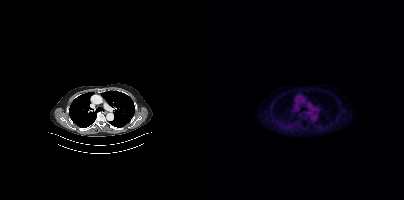
Negative for PSMA-avid disease on this slice.